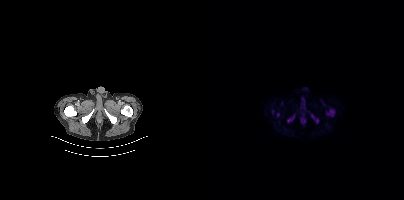
Two-panel axial: CT | PSMA PET, 18F tracer. PET matrix 200×200, 4.1 mm in-plane voxel size.
Coordinates are pixels of the whole 404×200 image, on the PET (right) panel. PSMA-avid tumor lesion bounding boxes:
| # | x0 | y0 | x1 | y1 |
|---|---|---|---|---|
| 1 | 326 | 109 | 334 | 116 |
| 2 | 311 | 114 | 318 | 123 |
| 3 | 287 | 115 | 294 | 122 |
Small PSMA-avid focus (2 to 4 PET voxels across) near (center x, center y): (278, 114).